Technique: Paired axial CT (left) and PSMA PET (right), 18F-PSMA tracer. slice position z = -610 mm. PET matrix 200×200, 4.1 mm in-plane voxel size.
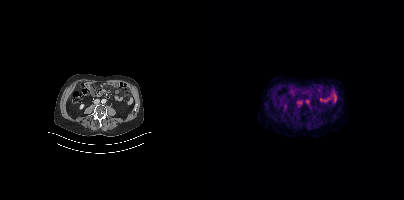
Findings: Negative for PSMA-avid disease on this slice.